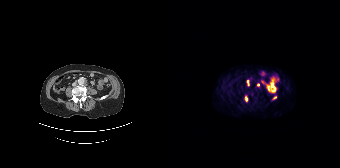
Coordinates are pixels of the whole 340×168 image, on the PET (right) panel. PSMA-avid tumor lesion bounding boxes (x1, y1, x2, y2): x1=247 y1=81 x2=249 y2=86 | x1=245 y1=96 x2=247 y2=101. Small PSMA-avid foci (2 to 4 PET voxels across) near (center x, center y): (274, 97) | (258, 85).